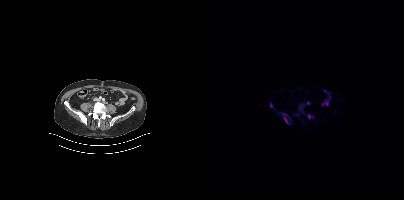
Coordinates are pixels of the whole 404×200 image, on the PET (right) panel. (showing 5 of 6 foci) PSMA-avid tumor lesion bounding boxes (x1, y1, x2, y2): x1=298 y1=104 x2=305 y2=113 / x1=280 y1=112 x2=288 y2=123 / x1=307 y1=114 x2=312 y2=118. Small PSMA-avid foci (2 to 4 PET voxels across) near (center x, center y): (271, 105) / (308, 102).